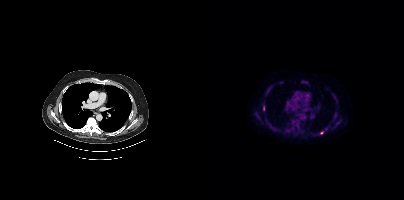
Coordinates are pixels of the whole 404×200 image, on the PET (right) panel. (showing 2 of 4 foci) PSMA-avid tumor lesion bounding box (x0,y0,x1,y1): [265,118,269,124]. Small PSMA-avid focus (2 to 4 PET voxels across) near (center x, center y): (321, 133).
modality: PSMA PET/CT | tracer: 18F | view: axial